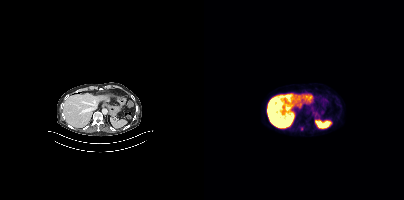
Only PSMA-avid lesion pieces thinner than 2 PET voxels on this slice (not listed).
modality: PSMA PET/CT | tracer: 18F | view: axial